Technique: Paired axial CT (left) and PSMA PET (right), [18F]PSMA-1007 tracer. acquired on Siemens Biograph mCT Flow 20. slice 50 of 387. PET matrix 200×200, 4.1 mm in-plane voxel size.
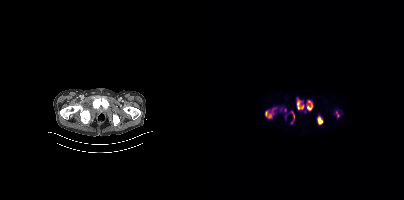
Findings: Coordinates are pixels of the whole 404×200 image, on the PET (right) panel. (showing 6 of 9 foci) PSMA-avid tumor lesion bounding boxes (x1, y1, x2, y2): x1=265 y1=108 x2=276 y2=118 / x1=297 y1=99 x2=303 y2=109 / x1=317 y1=116 x2=322 y2=124 / x1=307 y1=101 x2=312 y2=110 / x1=292 y1=112 x2=294 y2=118. Small PSMA-avid focus (2 to 4 PET voxels across) near (center x, center y): (285, 110).